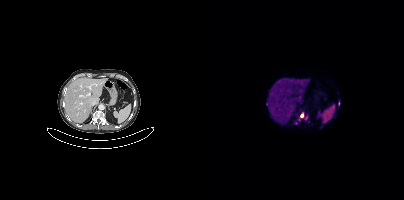
Coordinates are pixels of the whole 404×200 image, on the PET (right) panel. (showing 2 of 6 foci) PSMA-avid tumor lesion bounding boxes (x0,y0,x1,y1): [301,112,307,119], [338,101,339,105].